Technique: Paired axial CT (left) and PSMA PET (right), 18F tracer. slice 53 of 165.
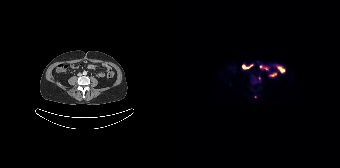
Findings: Coordinates are pixels of the whole 340×168 image, on the PET (right) panel. Small PSMA-avid foci (2 to 4 PET voxels across) near (center x, center y): (259, 78), (255, 96).